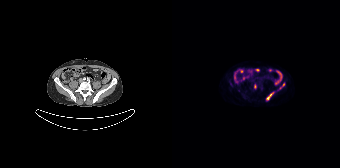
{"modality":"PSMA PET/CT","view":"axial","tracer":"18F","image_size":[340,168],"boxes_on":"pet_panel","coord_format":"x0,y0,x1,y1","lesion_bboxes":[[268,92,273,99],[280,82,285,88],[254,84,256,88]]}